modality: PSMA PET/CT | tracer: [18F]PSMA-1007 | view: axial
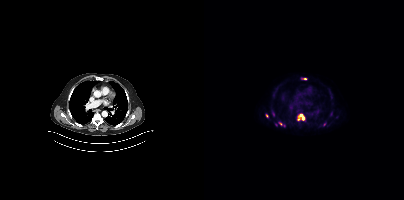
Coordinates are pixels of the whole 404×200 image, on the PET (right) panel. (showing 4 of 5 foci) PSMA-avid tumor lesion bounding boxes (x0, y0)-(x1, y1): (297, 113)-(305, 120); (301, 78)-(307, 80). Small PSMA-avid foci (2 to 4 PET voxels across) near (center x, center y): (280, 123); (267, 115).